- Left: CT. Right: PSMA PET, same axial level, 18F-PSMA tracer
- slice 172 of 429
- PET matrix 200×200, 4.1 mm in-plane voxel size
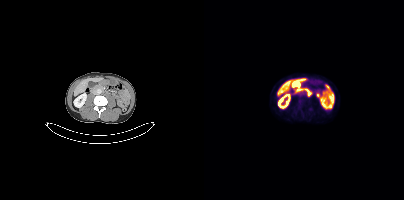
Findings: Coordinates are pixels of the whole 404×200 image, on the PET (right) panel. PSMA-avid tumor lesion bounding box (x0,y0,x1,y1): [298,100,302,103].